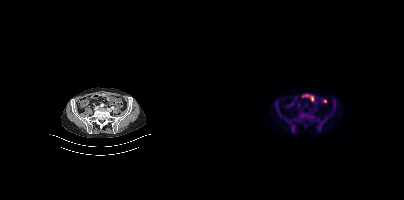
Left: CT. Right: PSMA PET, same axial level, 18F tracer. Slice position z = -689 mm. No PSMA-avid tumor lesions on this slice.